- Paired axial CT (left) and PSMA PET (right), 18F-PSMA tracer
- slice 45 of 403
- PET matrix 200×200, 4.1 mm in-plane voxel size
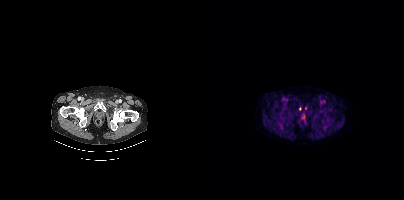
Findings: Coordinates are pixels of the whole 404×200 image, on the PET (right) panel. (showing 1 of 2 foci) Small PSMA-avid focus (2 to 4 PET voxels across) near (center x, center y): (305, 108).